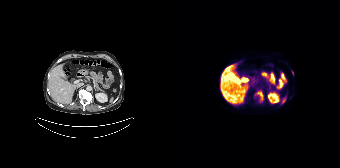
Two-panel axial: CT | PSMA PET, 18F tracer. Acquired on Siemens Biograph 64-4R TruePoint.
Coordinates are pixels of the whole 340×168 image, on the PET (right) panel. PSMA-avid tumor lesion bounding boxes:
| # | x0 | y0 | x1 | y1 |
|---|---|---|---|---|
| 1 | 257 | 91 | 263 | 100 |